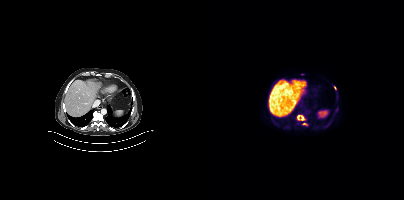
{"modality":"PSMA PET/CT","view":"axial","tracer":"18F","image_size":[404,200],"boxes_on":"pet_panel","coord_format":"x0,y0,x1,y1","partial":true,"lesion_bboxes":[[297,115,305,120],[302,123,307,125]],"small_foci_centers":[[335,87],[336,109]]}